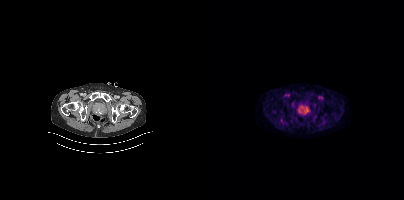
Coordinates are pixels of the whole 404×200 image, on the PET (right) panel. PSMA-avid tumor lesion bounding box (x1, y1, x2, y2): x1=297 y1=104 x2=310 y2=116.